Two-panel axial: CT | PSMA PET, [18F]PSMA-1007 tracer. Acquired on Siemens Biograph mCT Flow 20.
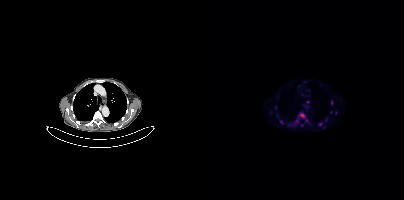
Coordinates are pixels of the whole 404×200 image, on the PET (right) panel. (showing 7 of 10 foci) PSMA-avid tumor lesion bounding box (x0, y0)-(x1, y1): (299, 113)-(304, 117). Small PSMA-avid foci (2 to 4 PET voxels across) near (center x, center y): (320, 124) / (308, 102) / (331, 102) / (281, 122) / (306, 119) / (296, 120).